Paired axial CT (left) and PSMA PET (right), [18F]PSMA-1007 tracer. Slice position z = 194 mm.
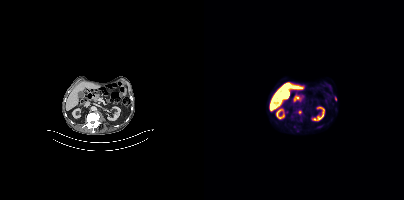
Coordinates are pixels of the whole 404×200 image, on the PET (right) panel. (showing 2 of 3 foci) Small PSMA-avid foci (2 to 4 PET voxels across) near (center x, center y): (300, 112); (335, 98).